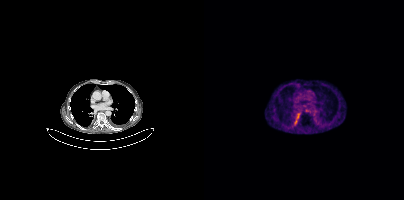
Coordinates are pixels of the whole 404×200 image, on the PET (right) panel. PSMA-avid tumor lesion bounding box (x0, y0)-(x1, y1): (305, 108)-(309, 112).